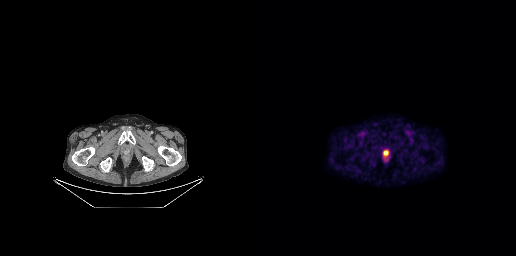
Technique: Left: CT. Right: PSMA PET, same axial level, 18F-PSMA tracer. acquired on GE Discovery 690. slice position z = -696 mm.
Findings: Coordinates are pixels of the whole 516×256 image, on the PET (right) panel. Small PSMA-avid focus (2 to 4 PET voxels across) near (center x, center y): (385, 152).